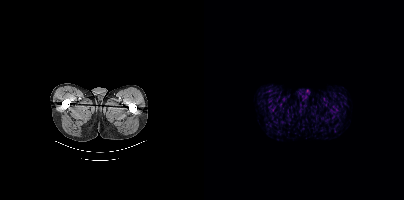
Negative for PSMA-avid disease on this slice.